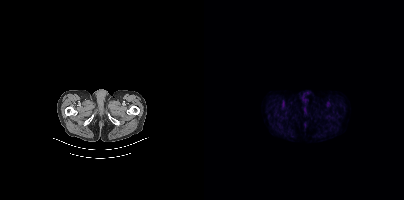
Left: CT. Right: PSMA PET, same axial level, 18F-PSMA tracer. Slice position z = -1548 mm. This slice has no annotated PSMA-avid lesion.